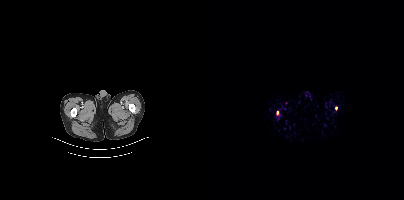
{"modality":"PSMA PET/CT","view":"axial","tracer":"18F-PSMA","image_size":[404,200],"boxes_on":"pet_panel","coord_format":"x0,y0,x1,y1","lesion_bboxes":[],"small_foci_centers":[[336,108],[277,112]]}